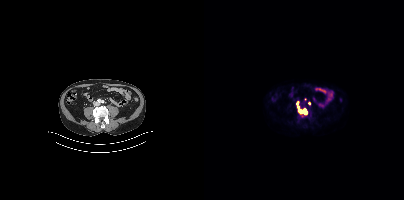
Two-panel axial: CT | PSMA PET, 18F-PSMA tracer. PET matrix 200×200, 4.1 mm in-plane voxel size. Coordinates are pixels of the whole 404×200 image, on the PET (right) panel. (showing 2 of 4 foci) PSMA-avid tumor lesion bounding box (x0,y0,x1,y1): [297,106,307,114]. Small PSMA-avid focus (2 to 4 PET voxels across) near (center x, center y): (297, 103).